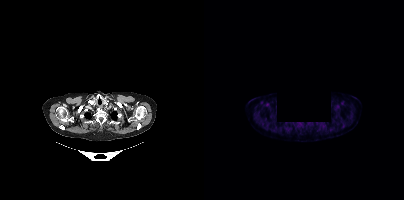
{"modality":"PSMA PET/CT","view":"axial","tracer":"[18F]PSMA-1007","image_size":[404,200],"boxes_on":"pet_panel","coord_format":"x0,y0,x1,y1","psma_avid_lesions":false,"deidentification":"region blacked out before release"}